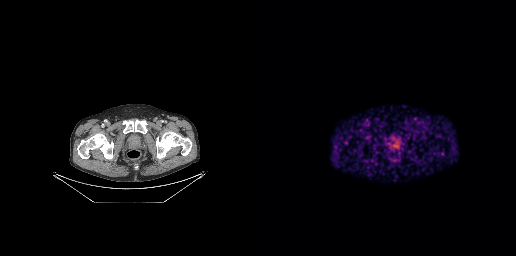
This slice has no annotated PSMA-avid lesion.